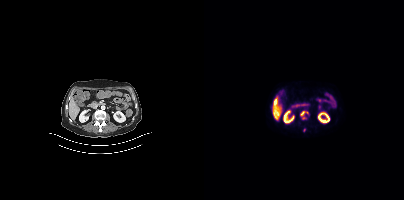
Technique: Two-panel axial: CT | PSMA PET, 18F tracer. slice position z = -654 mm. PET matrix 200×200, 4.1 mm in-plane voxel size.
Findings: Coordinates are pixels of the whole 404×200 image, on the PET (right) panel. (showing 2 of 4 foci) PSMA-avid tumor lesion bounding boxes (x0,y0,x1,y1): [274,100,276,104], [301,111,304,115].